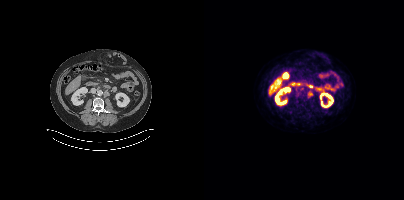
{"modality":"PSMA PET/CT","view":"axial","tracer":"18F-PSMA","image_size":[404,200],"boxes_on":"pet_panel","coord_format":"x0,y0,x1,y1","lesion_bboxes":[[308,90,312,94],[306,96,310,100]],"small_foci_centers":[[297,95]]}